Technique: Left: CT. Right: PSMA PET, same axial level, 68Ga tracer. slice 149 of 165.
Note: A rectangular block over the head has been blanked out for de-identification.
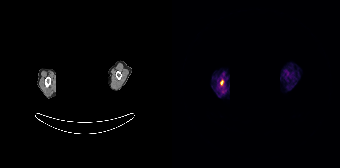
Findings: Coordinates are pixels of the whole 340×168 image, on the PET (right) panel. PSMA-avid tumor lesion bounding box (x1, y1, x2, y2): x1=221 y1=80 x2=223 y2=84.